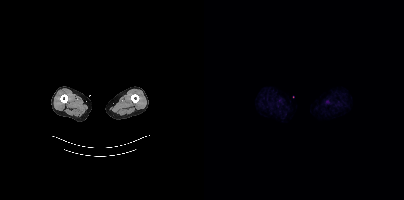
{"modality":"PSMA PET/CT","view":"axial","tracer":"18F","image_size":[404,200],"boxes_on":"pet_panel","coord_format":"x0,y0,x1,y1","psma_avid_lesions":false}